modality: PSMA PET/CT | tracer: 18F-PSMA | view: axial | PET matrix: 200×200
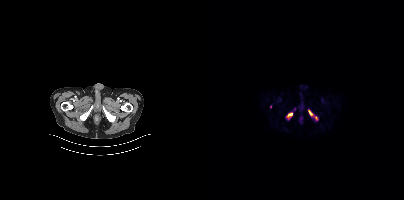
Coordinates are pixels of the whole 404×200 image, on the PET (right) panel. PSMA-avid tumor lesion bounding boxes (x0,y0,x1,y1): [287,113,292,119], [308,110,312,115], [315,116,317,120]. Small PSMA-avid focus (2 to 4 PET voxels across) near (center x, center y): (270, 106).